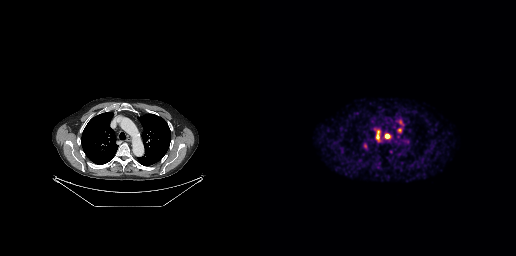
- Two-panel axial: CT | PSMA PET, [68Ga]Ga-PSMA-11 tracer
- acquired on GE Discovery 690
- slice 131 of 189
- PET matrix 256×256, 2.7 mm in-plane voxel size
Findings: Coordinates are pixels of the whole 516×256 image, on the PET (right) panel. PSMA-avid tumor lesion bounding boxes (x1, y1, x2, y2): x1=376 y1=130 x2=379 y2=139 / x1=385 y1=134 x2=389 y2=138. Small PSMA-avid focus (2 to 4 PET voxels across) near (center x, center y): (399, 130).